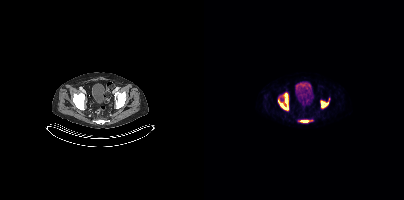
Findings: Coordinates are pixels of the whole 404×200 image, on the PET (right) panel. PSMA-avid tumor lesion bounding boxes (x0,y0,x1,y1): [278,93,288,110]; [321,101,328,107]; [300,120,308,122].
Technique: Two-panel axial: CT | PSMA PET, 18F-PSMA tracer. acquired on Siemens Biograph mCT Flow 20.